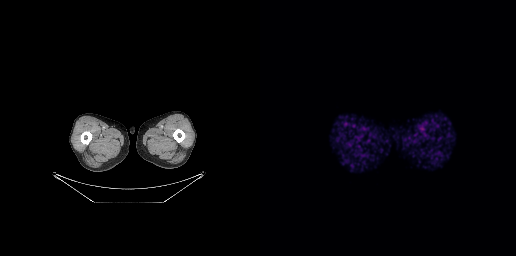
Paired axial CT (left) and PSMA PET (right), [68Ga]Ga-PSMA-11 tracer. Negative for PSMA-avid disease on this slice.